Left: CT. Right: PSMA PET, same axial level, [18F]PSMA-1007 tracer. Slice 392 of 433. Privacy masking over the head, with the pixels inside a rectangle set to black.
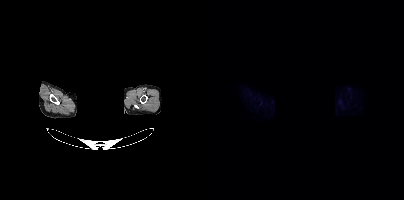
Negative for PSMA-avid disease on this slice.